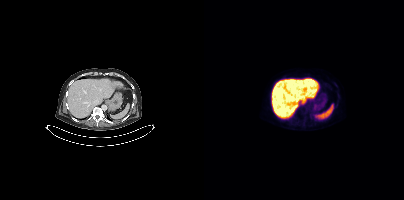
Left: CT. Right: PSMA PET, same axial level, 18F-PSMA tracer. PET matrix 200×200, 4.1 mm in-plane voxel size. Negative for PSMA-avid disease on this slice.